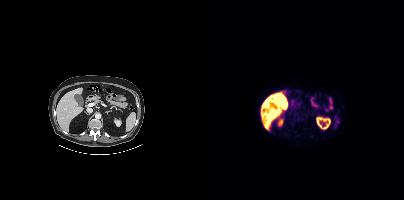
modality: PSMA PET/CT | tracer: [18F]PSMA-1007 | view: axial | PET matrix: 200×200
No PSMA-avid tumor lesions on this slice.